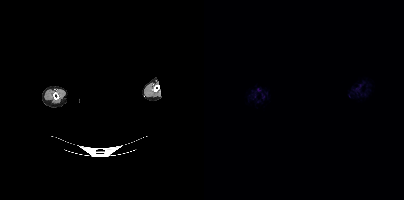
{"modality":"PSMA PET/CT","view":"axial","tracer":"[18F]PSMA-1007","image_size":[404,200],"boxes_on":"pet_panel","coord_format":"x0,y0,x1,y1","psma_avid_lesions":false,"deidentification":"head region blacked out before release"}